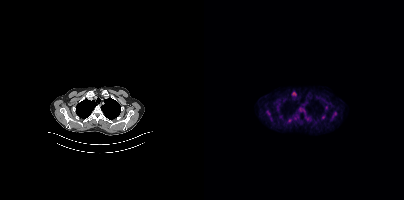
Coordinates are pixels of the whole 404×200 image, on the PET (right) panel. (showing 4 of 6 foci) PSMA-avid tumor lesion bounding boxes (x0, y0)-(x1, y1): (331, 111)-(336, 120) | (322, 115)-(325, 119) | (267, 111)-(270, 115). Small PSMA-avid focus (2 to 4 PET voxels across) near (center x, center y): (326, 107).